modality: PSMA PET/CT | tracer: 18F | view: axial
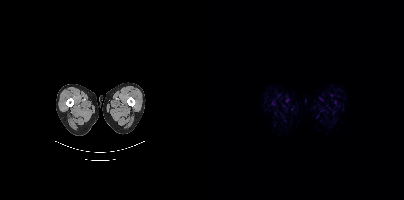
This slice has no annotated PSMA-avid lesion.